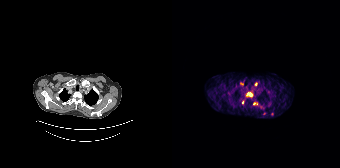
Left: CT. Right: PSMA PET, same axial level, 68Ga tracer.
Coordinates are pixels of the whole 340×168 image, on the PET (right) panel. PSMA-avid tumor lesion bounding boxes (partial; 2 more foci not listed):
| # | x0 | y0 | x1 | y1 |
|---|---|---|---|---|
| 1 | 247 | 92 | 252 | 96 |
| 2 | 253 | 102 | 257 | 104 |
Small PSMA-avid foci (2 to 4 PET voxels across) near (center x, center y): (255, 84); (242, 102).